Left: CT. Right: PSMA PET, same axial level, [68Ga]Ga-PSMA-11 tracer. PET matrix 200×200, 4.1 mm in-plane voxel size.
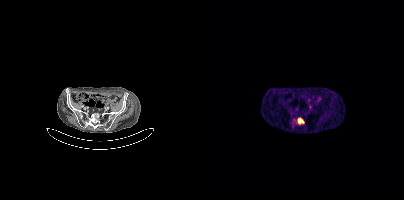
Coordinates are pixels of the whole 404×200 image, on the PET (right) panel. PSMA-avid tumor lesion bounding box (x0, y0)-(x1, y1): (298, 118)-(303, 124).